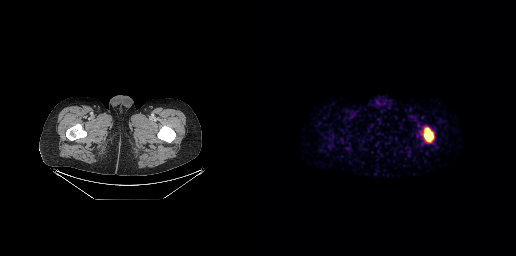
{"modality":"PSMA PET/CT","view":"axial","tracer":"68Ga","image_size":[516,256],"boxes_on":"pet_panel","coord_format":"x0,y0,x1,y1","lesion_bboxes":[[423,127,433,142]]}